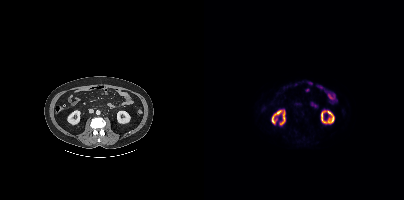
No PSMA-avid tumor lesions on this slice.